Left: CT. Right: PSMA PET, same axial level, [18F]PSMA-1007 tracer. Slice position z = -150 mm. PET matrix 200×200, 4.1 mm in-plane voxel size. De-identified by setting a box covering the face to black before release.
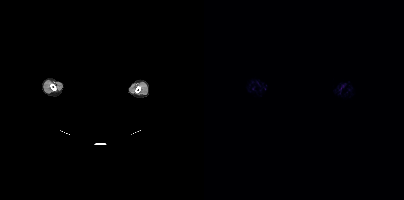
No PSMA-avid tumor lesions on this slice.